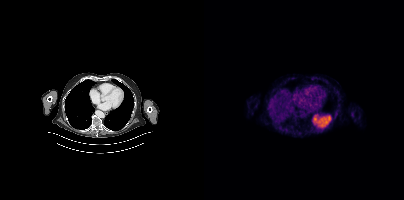
- Left: CT. Right: PSMA PET, same axial level, 18F tracer
- slice position z = -602 mm
Findings: This slice has no annotated PSMA-avid lesion.